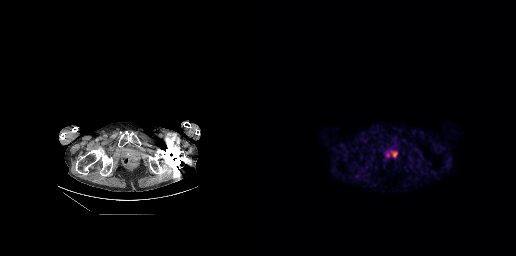
Findings: Coordinates are pixels of the whole 516×256 image, on the PET (right) panel. PSMA-avid tumor lesion bounding box (x0,y0,x1,y1): [390,151,397,157]. Small PSMA-avid focus (2 to 4 PET voxels across) near (center x, center y): (387, 154).
- Paired axial CT (left) and PSMA PET (right), 18F tracer
- acquired on GE Discovery 690
- slice position z = -705 mm
- PET matrix 256×256, 2.7 mm in-plane voxel size